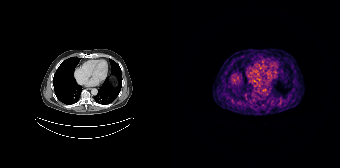
Left: CT. Right: PSMA PET, same axial level, [68Ga]Ga-PSMA-11 tracer. Slice position z = -408 mm. PET matrix 168×168, 4.1 mm in-plane voxel size. No PSMA-avid tumor lesions on this slice.